Left: CT. Right: PSMA PET, same axial level, [18F]PSMA-1007 tracer. Acquired on GE Discovery 690. Slice 93 of 263.
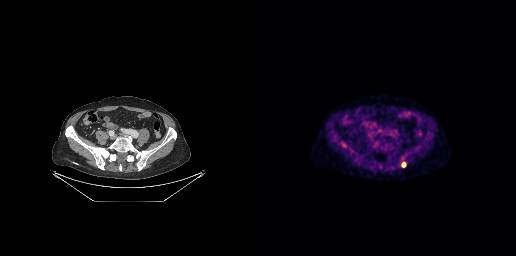
Coordinates are pixels of the whole 516×256 image, on the PET (right) panel. Small PSMA-avid focus (2 to 4 PET voxels across) near (center x, center y): (403, 164).